Technique: Two-panel axial: CT | PSMA PET, 18F tracer.
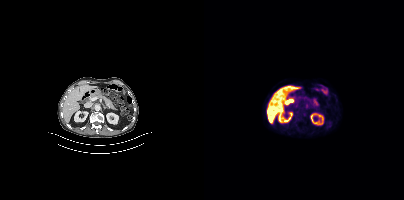
Findings: No PSMA-avid tumor lesions on this slice.